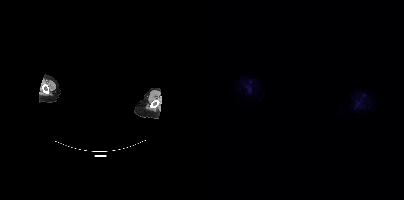
Negative for PSMA-avid disease on this slice. Left: CT. Right: PSMA PET, same axial level, [18F]PSMA-1007 tracer. Slice position z = -122 mm. PET matrix 200×200, 4.1 mm in-plane voxel size. De-identified by setting a box covering the face to black before release.